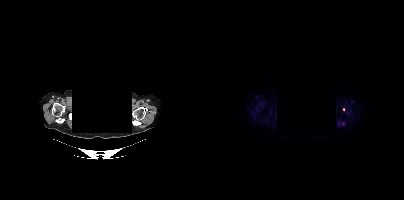
Coordinates are pixels of the whole 404×200 image, on the PET (right) panel. PSMA-avid tumor lesion bounding box (x1, y1, x2, y2): x1=337 y1=121 x2=344 y2=126. Small PSMA-avid focus (2 to 4 PET voxels across) near (center x, center y): (343, 109). Paired axial CT (left) and PSMA PET (right), [18F]PSMA-1007 tracer. Slice position z = -745 mm. PET matrix 200×200, 4.1 mm in-plane voxel size. Face de-identified by blanking a block of the head.